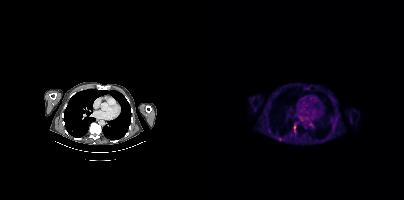
{"image_size":[404,200],"boxes_on":"pet_panel","coord_format":"x0,y0,x1,y1","partial":true,"lesion_bboxes":[[294,125,295,129]],"modality":"PSMA PET/CT","view":"axial","tracer":"18F-PSMA"}